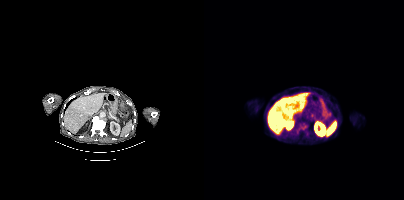
Coordinates are pixels of the whole 404×200 image, on the PET (right) panel. (showing 2 of 3 foci) PSMA-avid tumor lesion bounding box (x1, y1, x2, y2): x1=301 y1=125 x2=306 y2=129. Small PSMA-avid focus (2 to 4 PET voxels across) near (center x, center y): (306, 134).